Technique: Paired axial CT (left) and PSMA PET (right), 18F tracer. slice 148 of 413. PET matrix 200×200, 4.1 mm in-plane voxel size.
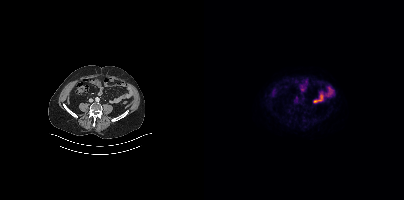
Findings: This slice has no annotated PSMA-avid lesion.